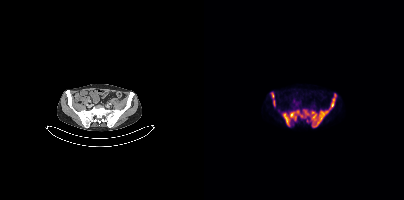
Coordinates are pixels of the whole 404×200 image, on the PET (right) panel. PSMA-avid tumor lesion bounding boxes (x1, y1, x2, y2): x1=282 y1=93 x2=336 y2=127 / x1=271 y1=92 x2=275 y2=106. Small PSMA-avid focus (2 to 4 PET voxels across) near (center x, center y): (307, 120).